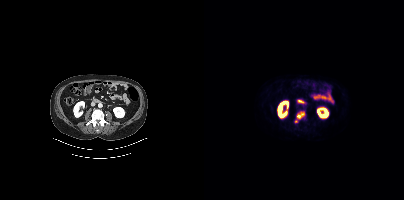
Technique: Two-panel axial: CT | PSMA PET, [18F]PSMA-1007 tracer. slice position z = -1216 mm. PET matrix 200×200, 4.1 mm in-plane voxel size.
Findings: Coordinates are pixels of the whole 404×200 image, on the PET (right) panel. PSMA-avid tumor lesion bounding box (x0, y0)-(x1, y1): (297, 112)-(304, 118). Small PSMA-avid focus (2 to 4 PET voxels across) near (center x, center y): (296, 121).